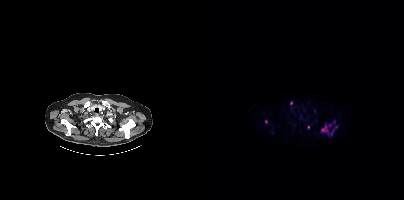
Coordinates are pixels of the whole 404×200 image, on the PET (right) panel. PSMA-avid tumor lesion bounding boxes (x0,y0,x1,y1): [321,124,328,134], [331,126,337,135]. Small PSMA-avid foci (2 to 4 PET voxels across) near (center x, center y): (266, 121), (314, 110), (330, 125), (308, 127), (291, 102), (334, 121).